Technique: Two-panel axial: CT | PSMA PET, [18F]PSMA-1007 tracer. slice 141 of 429. PET matrix 200×200, 4.1 mm in-plane voxel size.
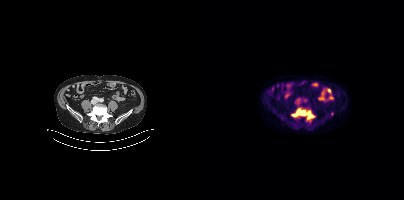
Findings: Coordinates are pixels of the whole 404×200 image, on the PET (right) panel. PSMA-avid tumor lesion bounding box (x0, y0)-(x1, y1): (292, 109)-(313, 118).